deidentification: rectangular block over head set to black | modality: PSMA PET/CT | tracer: 68Ga-PSMA | view: axial | PET matrix: 256×256
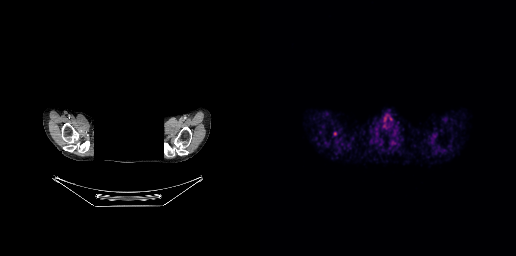
Coordinates are pixels of the whole 516×256 image, on the PET (right) panel. Small PSMA-avid focus (2 to 4 PET voxels across) near (center x, center y): (334, 133).